modality: PSMA PET/CT | tracer: 18F | view: axial
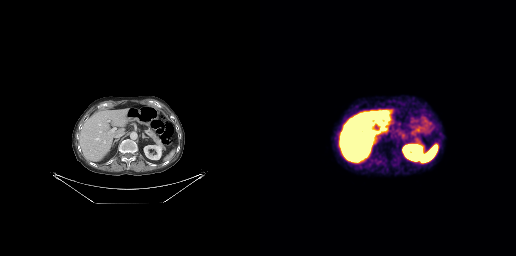
No PSMA-avid tumor lesions on this slice.